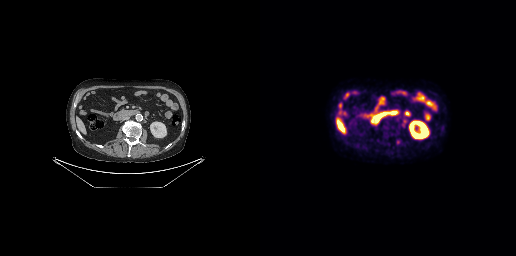
Left: CT. Right: PSMA PET, same axial level, [18F]PSMA-1007 tracer. Slice 133 of 263. Coordinates are pixels of the whole 516×256 image, on the PET (right) panel. PSMA-avid tumor lesion bounding box (x1, y1, x2, y2): x1=396 y1=139 x2=400 y2=144. Small PSMA-avid focus (2 to 4 PET voxels across) near (center x, center y): (404, 120).